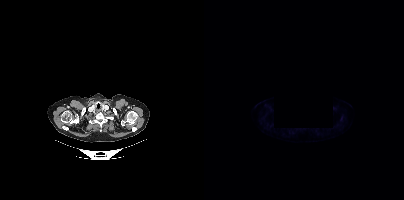
Findings: No tumor lesions annotated on this slice.
- Left: CT. Right: PSMA PET, same axial level, 18F-PSMA tracer
- acquired on Siemens Biograph mCT Flow 20
- an anonymization step blacked out a rectangle in this scan